- Left: CT. Right: PSMA PET, same axial level, 18F-PSMA tracer
- acquired on GE Discovery 690
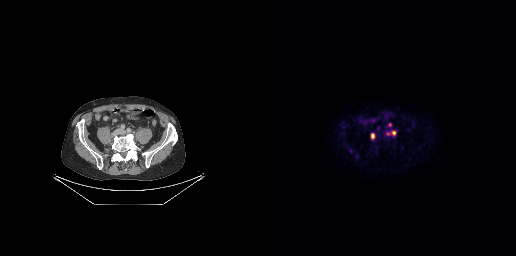
Findings: Coordinates are pixels of the whole 516×256 image, on the PET (right) panel. (showing 3 of 4 foci) PSMA-avid tumor lesion bounding boxes (x0, y0)-(x1, y1): (386, 130)-(396, 136) | (370, 133)-(375, 139). Small PSMA-avid focus (2 to 4 PET voxels across) near (center x, center y): (389, 124).